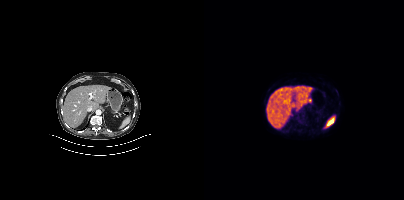
Left: CT. Right: PSMA PET, same axial level, [18F]PSMA-1007 tracer. PET matrix 200×200, 4.1 mm in-plane voxel size. This slice has no annotated PSMA-avid lesion.